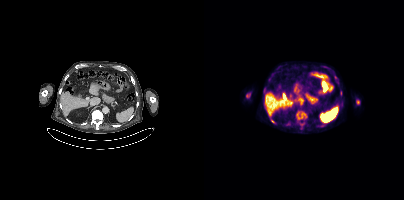
Coordinates are pixels of the whole 404×200 image, on the PET (right) panel. PSMA-avid tumor lesion bounding boxes (partial; 1 more focus not listed):
| # | x0 | y0 | x1 | y1 |
|---|---|---|---|---|
| 1 | 297 | 112 | 302 | 117 |
| 2 | 246 | 93 | 250 | 97 |
| 3 | 356 | 100 | 359 | 104 |
| 4 | 340 | 91 | 341 | 95 |
Small PSMA-avid focus (2 to 4 PET voxels across) near (center x, center y): (274, 122).
Two-panel axial: CT | PSMA PET, [18F]PSMA-1007 tracer. Acquired on Siemens Biograph mCT Flow 20. PET matrix 200×200, 4.1 mm in-plane voxel size.